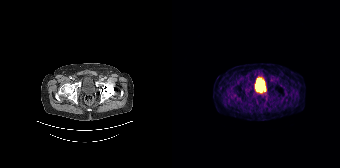
Left: CT. Right: PSMA PET, same axial level, 68Ga-PSMA tracer. Slice 33 of 165. PET matrix 168×168, 4.1 mm in-plane voxel size. This slice has no annotated PSMA-avid lesion.